- Left: CT. Right: PSMA PET, same axial level, 18F-PSMA tracer
- slice 103 of 263
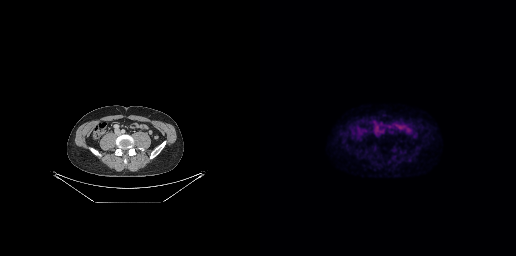
Findings: No PSMA-avid tumor lesions on this slice.